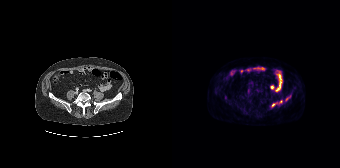
Two-panel axial: CT | PSMA PET, 18F-PSMA tracer.
Coordinates are pixels of the whole 340×168 image, on the PET (right) panel. PSMA-avid tumor lesion bounding boxes (partial; 1 more focus not listed):
| # | x0 | y0 | x1 | y1 |
|---|---|---|---|---|
| 1 | 285 | 96 | 290 | 100 |
Small PSMA-avid focus (2 to 4 PET voxels across) near (center x, center y): (273, 105).